- Paired axial CT (left) and PSMA PET (right), 18F tracer
- acquired on Siemens Biograph mCT Flow 20
- slice 14 of 403
- PET matrix 200×200, 4.1 mm in-plane voxel size
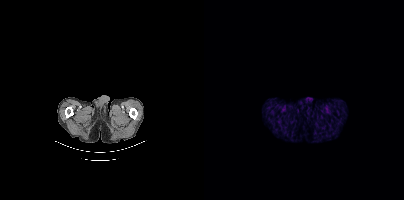
Findings: No PSMA-avid tumor lesions on this slice.